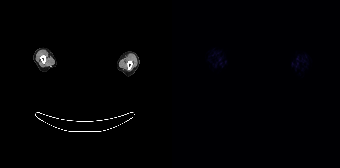
No PSMA-avid tumor lesions on this slice.
A rectangular block over the head has been blanked out for de-identification.